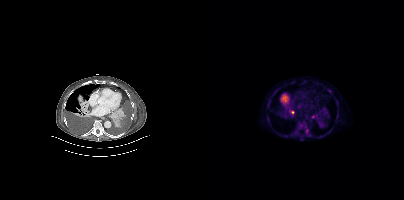
{"modality":"PSMA PET/CT","view":"axial","tracer":"18F","image_size":[404,200],"boxes_on":"pet_panel","coord_format":"x0,y0,x1,y1","lesion_bboxes":[[299,123,305,129],[306,129,311,136],[290,111,294,116]],"small_foci_centers":[[316,118],[329,90],[299,106],[301,139],[312,116]]}